modality: PSMA PET/CT | tracer: [18F]PSMA-1007 | view: axial | PET matrix: 200×200
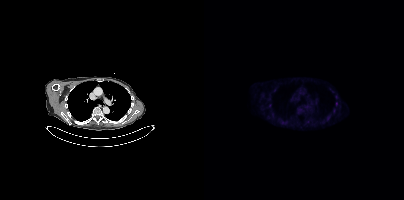
Coordinates are pixels of the whole 404×200 image, on the PET (right) panel. Small PSMA-avid foci (2 to 4 PET voxels across) near (center x, center y): (336, 103) / (336, 97).